Paired axial CT (left) and PSMA PET (right), 68Ga tracer. Slice 143 of 195. PET matrix 168×168, 4.1 mm in-plane voxel size.
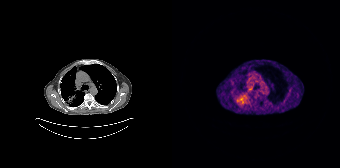
Coordinates are pixels of the whole 340×168 image, on the PET (right) panel. PSMA-avid tumor lesion bounding boxes:
| # | x0 | y0 | x1 | y1 |
|---|---|---|---|---|
| 1 | 238 | 95 | 248 | 105 |
Small PSMA-avid focus (2 to 4 PET voxels across) near (center x, center y): (249, 88).